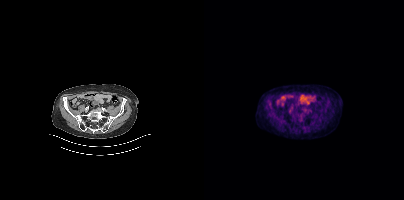
Technique: Paired axial CT (left) and PSMA PET (right), 18F tracer. acquired on Siemens Biograph mCT Flow 20.
Findings: This slice has no annotated PSMA-avid lesion.